- Paired axial CT (left) and PSMA PET (right), [18F]PSMA-1007 tracer
- slice position z = -1160 mm
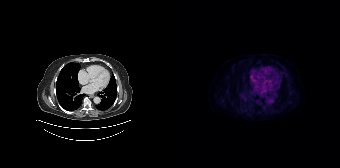
Findings: No PSMA-avid tumor lesions on this slice.